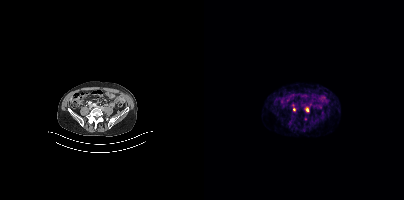
Coordinates are pixels of the whole 404×200 image, on the PET (right) panel. Small PSMA-avid foci (2 to 4 PET voxels across) near (center x, center y): (307, 109) | (294, 109). Left: CT. Right: PSMA PET, same axial level, 68Ga tracer. Acquired on Siemens Biograph mCT Flow 20. PET matrix 200×200, 4.1 mm in-plane voxel size.